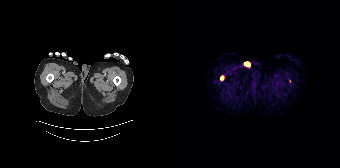
Coordinates are pixels of the whole 340×168 image, on the PET (right) panel. (showing 1 of 2 foci) Small PSMA-avid focus (2 to 4 PET voxels across) near (center x, center y): (221, 77).
modality: PSMA PET/CT | tracer: 68Ga-PSMA | view: axial | PET matrix: 168×168